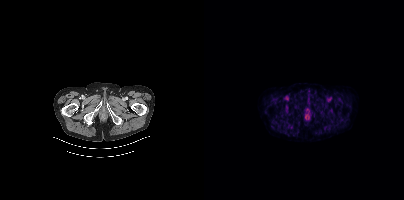
Findings: No tumor lesions annotated on this slice.
Technique: Paired axial CT (left) and PSMA PET (right), [18F]PSMA-1007 tracer. acquired on Siemens Biograph mCT Flow 20. slice 57 of 454. PET matrix 200×200, 4.1 mm in-plane voxel size.